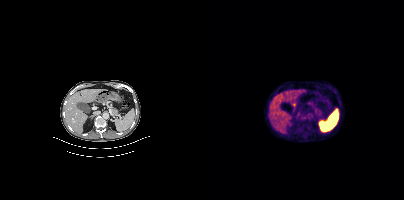
{"modality":"PSMA PET/CT","view":"axial","tracer":"18F","image_size":[404,200],"boxes_on":"pet_panel","coord_format":"x0,y0,x1,y1","lesion_bboxes":[[301,116,310,123],[303,123,308,125]]}